Technique: Paired axial CT (left) and PSMA PET (right), [18F]PSMA-1007 tracer. acquired on GE Discovery 690.
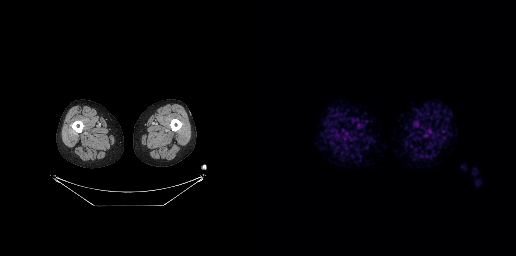
Findings: No tumor lesions annotated on this slice.